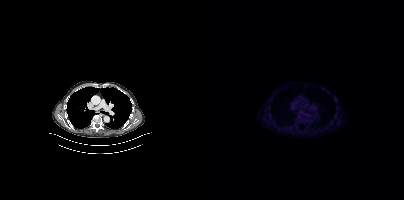
- Paired axial CT (left) and PSMA PET (right), 18F tracer
- acquired on Siemens Biograph mCT Flow 20
- slice 289 of 421
Findings: No tumor lesions annotated on this slice.